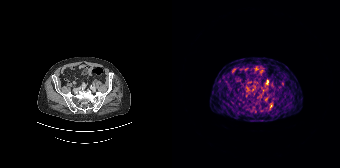
{"image_size":[340,168],"boxes_on":"pet_panel","coord_format":"x0,y0,x1,y1","lesion_bboxes":[],"small_foci_centers":[[266,99]],"modality":"PSMA PET/CT","view":"axial","tracer":"[68Ga]Ga-PSMA-11"}